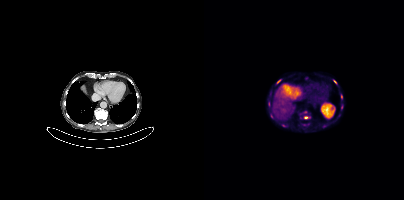
Coordinates are pixels of the whole 404×200 image, on the PET (right) panel. PSMA-avid tumor lesion bounding box (x1, y1, x2, y2): x1=304 y1=116 x2=308 y2=118. Small PSMA-avid foci (2 to 4 PET voxels across) near (center x, center y): (278, 81); (341, 96); (334, 81); (341, 107); (271, 116).